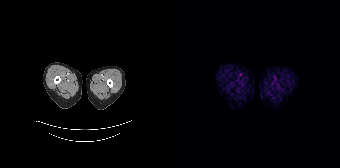
No tumor lesions annotated on this slice.